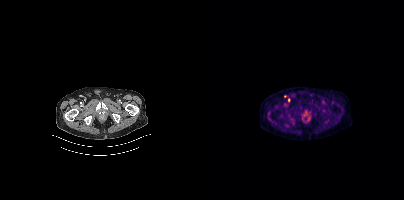
Coordinates are pixels of the whole 404×200 image, on the PET (right) panel. Small PSMA-avid foci (2 to 4 PET voxels across) near (center x, center y): (288, 100) / (285, 96).